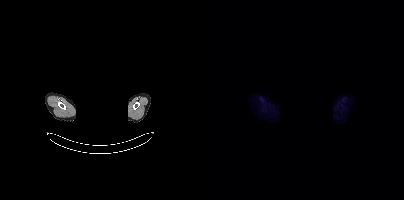
Left: CT. Right: PSMA PET, same axial level, 18F tracer. Slice 380 of 425. Face de-identified by blanking a block of the head. This slice has no annotated PSMA-avid lesion.